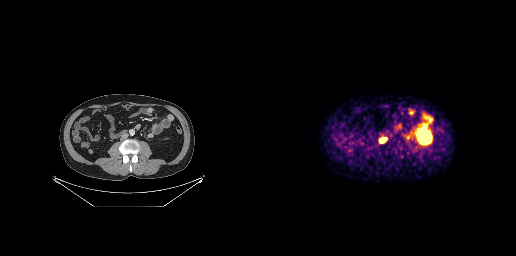
{"modality":"PSMA PET/CT","view":"axial","tracer":"[68Ga]Ga-PSMA-11","image_size":[516,256],"boxes_on":"pet_panel","coord_format":"x0,y0,x1,y1","lesion_bboxes":[[379,137,387,143]]}